Paired axial CT (left) and PSMA PET (right), 18F tracer. Acquired on GE Discovery 690. Slice position z = -837 mm. PET matrix 256×256, 2.7 mm in-plane voxel size.
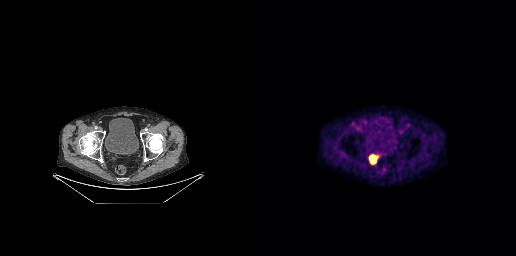
Coordinates are pixels of the whole 516×256 image, on the PET (right) panel. PSMA-avid tumor lesion bounding box (x0, y0)-(x1, y1): (369, 154)-(378, 164).